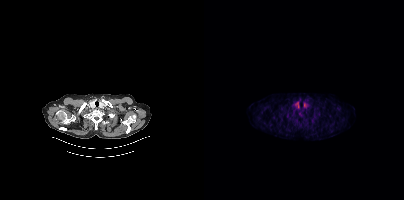
{"image_size":[404,200],"boxes_on":"pet_panel","coord_format":"x0,y0,x1,y1","psma_avid_lesions":false,"modality":"PSMA PET/CT","view":"axial","tracer":"18F"}